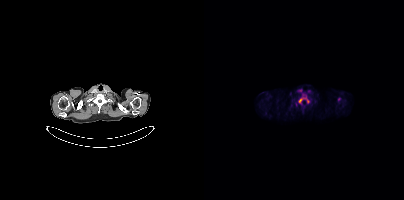
Coordinates are pixels of the whole 404×200 image, on the PET (right) panel. (showing 1 of 3 foci) PSMA-avid tumor lesion bounding box (x0, y0)-(x1, y1): (298, 94)-(309, 104).
modality: PSMA PET/CT | tracer: 18F-PSMA | view: axial | PET matrix: 200×200